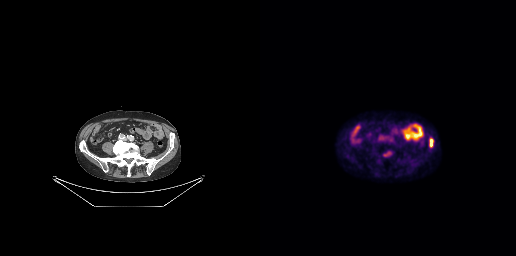
Technique: Two-panel axial: CT | PSMA PET, 18F tracer. acquired on GE Discovery 690. PET matrix 256×256, 2.7 mm in-plane voxel size.
Findings: Coordinates are pixels of the whole 516×256 image, on the PET (right) panel. PSMA-avid tumor lesion bounding box (x1, y1, x2, y2): x1=429 y1=138 x2=433 y2=147.